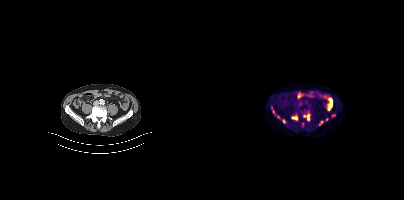
Paired axial CT (left) and PSMA PET (right), [18F]PSMA-1007 tracer. Slice 129 of 407.
Coordinates are pixels of the whole 404×200 image, on the PET (right) panel. PSMA-avid tumor lesion bounding boxes (partial; 3 more foci not listed):
| # | x0 | y0 | x1 | y1 |
|---|---|---|---|---|
| 1 | 304 | 114 | 309 | 120 |
| 2 | 292 | 116 | 297 | 120 |
Small PSMA-avid foci (2 to 4 PET voxels across) near (center x, center y): (284, 121); (333, 115); (321, 121).